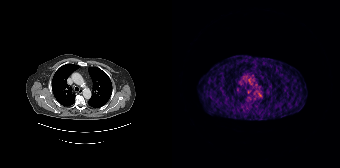
- Paired axial CT (left) and PSMA PET (right), [68Ga]Ga-PSMA-11 tracer
- acquired on Siemens Biograph 64-4R TruePoint
- slice 150 of 195
Findings: This slice has no annotated PSMA-avid lesion.